Technique: Two-panel axial: CT | PSMA PET, [18F]PSMA-1007 tracer. acquired on Siemens Biograph mCT Flow 20. slice 215 of 387.
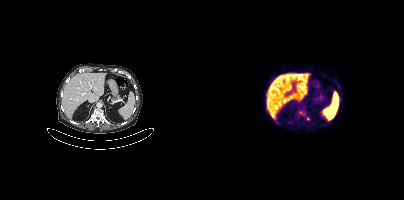
Findings: Coordinates are pixels of the whole 404×200 image, on the PET (right) panel. (showing 1 of 2 foci) PSMA-avid tumor lesion bounding box (x0, y0)-(x1, y1): (298, 111)-(302, 114).